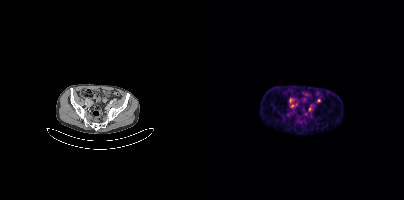
modality: PSMA PET/CT | tracer: [68Ga]Ga-PSMA-11 | view: axial | PET matrix: 200×200
Coordinates are pixels of the whole 404×200 image, on the PET (right) panel. (showing 4 of 5 foci) Small PSMA-avid foci (2 to 4 PET voxels across) near (center x, center y): (319, 100) | (309, 108) | (290, 100) | (292, 105).